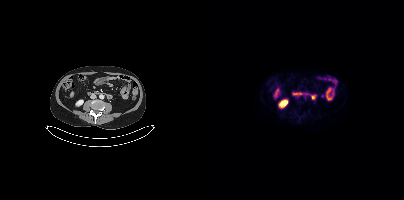
Findings: Negative for PSMA-avid disease on this slice.
Technique: Paired axial CT (left) and PSMA PET (right), 18F-PSMA tracer. acquired on Siemens Biograph mCT Flow 20. slice 164 of 431. PET matrix 200×200, 4.1 mm in-plane voxel size.